Technique: Left: CT. Right: PSMA PET, same axial level, 18F-PSMA tracer. acquired on GE Discovery 690. slice position z = -144 mm. PET matrix 256×256, 2.7 mm in-plane voxel size.
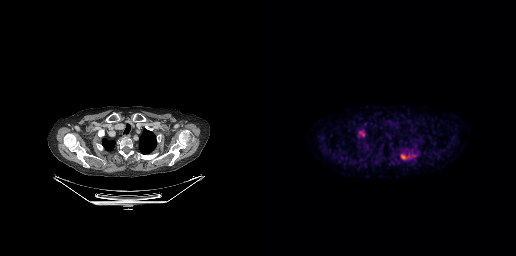
Findings: Coordinates are pixels of the whole 516×256 image, on the PET (right) panel. PSMA-avid tumor lesion bounding boxes (x0, y0)-(x1, y1): (400, 153)-(407, 159); (409, 153)-(416, 158); (358, 130)-(364, 134).